modality: PSMA PET/CT | tracer: 18F | view: axial | PET matrix: 200×200
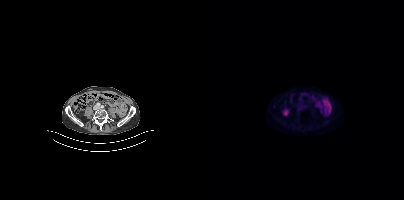
No tumor lesions annotated on this slice.